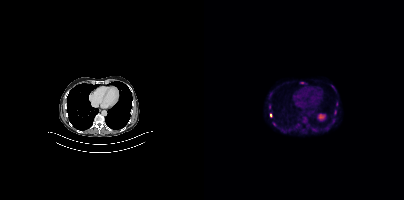
{"modality":"PSMA PET/CT","view":"axial","tracer":"18F-PSMA","image_size":[404,200],"boxes_on":"pet_panel","coord_format":"x0,y0,x1,y1","partial":true,"lesion_bboxes":[[334,110,336,114],[300,82,304,83]],"small_foci_centers":[[336,103],[270,115],[270,94],[269,105]]}